Left: CT. Right: PSMA PET, same axial level, 18F-PSMA tracer.
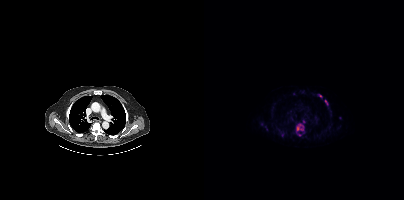
Coordinates are pixels of the whole 404×200 image, on the PET (right) panel. (showing 4 of 5 foci) PSMA-avid tumor lesion bounding boxes (x0, y0)-(x1, y1): (296, 124)-(303, 130) / (325, 100)-(328, 105). Small PSMA-avid foci (2 to 4 PET voxels across) near (center x, center y): (303, 121) / (320, 95).